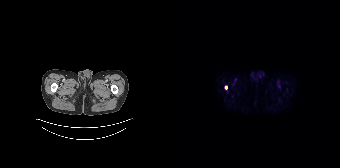
Findings: Coordinates are pixels of the whole 340×168 image, on the PET (right) panel. Small PSMA-avid focus (2 to 4 PET voxels across) near (center x, center y): (226, 87).
Technique: Left: CT. Right: PSMA PET, same axial level, [18F]PSMA-1007 tracer. acquired on Siemens Biograph 64-4R TruePoint. slice 14 of 165.